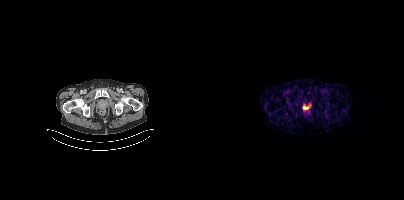
{"modality":"PSMA PET/CT","view":"axial","tracer":"68Ga-PSMA","image_size":[404,200],"boxes_on":"pet_panel","coord_format":"x0,y0,x1,y1","lesion_bboxes":[],"small_foci_centers":[[305,107]]}